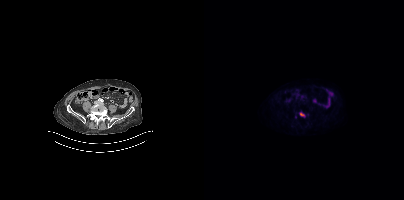
{"modality":"PSMA PET/CT","view":"axial","tracer":"18F-PSMA","image_size":[404,200],"boxes_on":"pet_panel","coord_format":"x0,y0,x1,y1","lesion_bboxes":[[299,112,305,116]]}